modality: PSMA PET/CT | tracer: 18F | view: axial
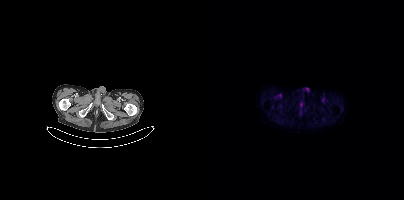
No tumor lesions annotated on this slice.